Paired axial CT (left) and PSMA PET (right), 18F-PSMA tracer. Acquired on Siemens Biograph mCT Flow 20. PET matrix 200×200, 4.1 mm in-plane voxel size.
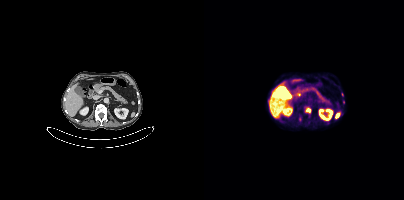
Coordinates are pixels of the whole 404×200 image, on the PET (right) panel. PSMA-avid tumor lesion bounding boxes:
| # | x0 | y0 | x1 | y1 |
|---|---|---|---|---|
| 1 | 306 | 108 | 310 | 112 |
Small PSMA-avid foci (2 to 4 PET voxels across) near (center x, center y): (342, 94); (343, 102).